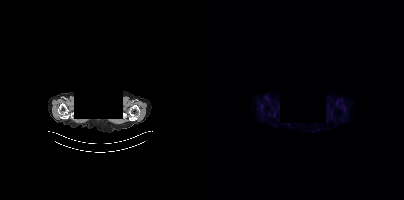
Technique: Paired axial CT (left) and PSMA PET (right), [18F]PSMA-1007 tracer. PET matrix 200×200, 4.1 mm in-plane voxel size.
Note: Privacy masking over the head, with the pixels inside a rectangle set to black.
Findings: This slice has no annotated PSMA-avid lesion.